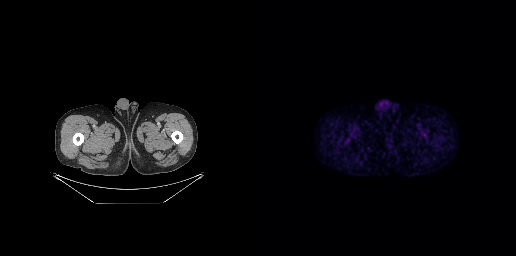
Findings: No PSMA-avid tumor lesions on this slice.
- Paired axial CT (left) and PSMA PET (right), 18F-PSMA tracer
- acquired on GE Discovery 690